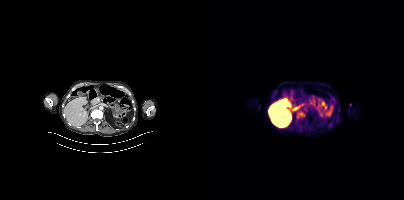
Coordinates are pixels of the whole 404×200 image, on the PET (right) panel. PSMA-avid tumor lesion bounding box (x1, y1, x2, y2): x1=297 y1=112 x2=304 y2=117.